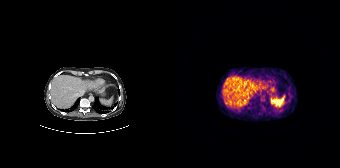
{"modality":"PSMA PET/CT","view":"axial","tracer":"[68Ga]Ga-PSMA-11","image_size":[340,168],"boxes_on":"pet_panel","coord_format":"x0,y0,x1,y1","psma_avid_lesions":false}